Technique: Paired axial CT (left) and PSMA PET (right), 18F-PSMA tracer. acquired on Siemens Biograph 64-4R TruePoint. slice 75 of 165.
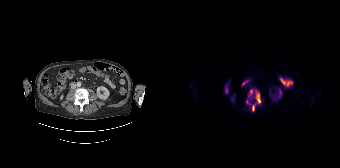
Findings: Coordinates are pixels of the whole 340×168 image, on the PET (right) panel. PSMA-avid tumor lesion bounding boxes (x0, y0)-(x1, y1): (252, 90)-(260, 111) / (249, 89)-(252, 96) / (246, 100)-(249, 104).